Two-panel axial: CT | PSMA PET, [18F]PSMA-1007 tracer. Slice 78 of 423.
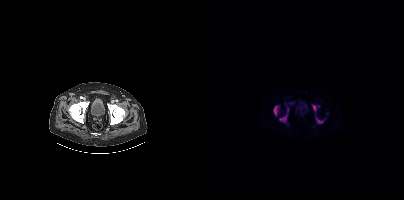
Coordinates are pixels of the whole 404×200 image, on the PET (right) panel. (showing 6 of 7 foci) PSMA-avid tumor lesion bounding boxes (x0,y0,x1,y1): [273,105,279,115] [279,114,287,122] [315,117,324,123] [312,104,316,111] [287,108,288,112]. Small PSMA-avid focus (2 to 4 PET voxels across) near (center x, center y): (318, 105).